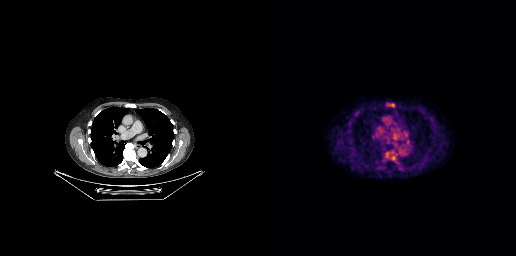
Coordinates are pixels of the whole 516×256 image, on the PET (right) panel. PSMA-avid tumor lesion bounding box (x0, y0)-(x1, y1): (385, 151)-(397, 160). Small PSMA-avid focus (2 to 4 PET voxels across) near (center x, center y): (394, 137).